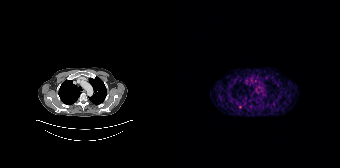
{"image_size":[340,168],"boxes_on":"pet_panel","coord_format":"x0,y0,x1,y1","lesion_bboxes":[],"small_foci_centers":[[240,107]],"modality":"PSMA PET/CT","view":"axial","tracer":"[68Ga]Ga-PSMA-11"}